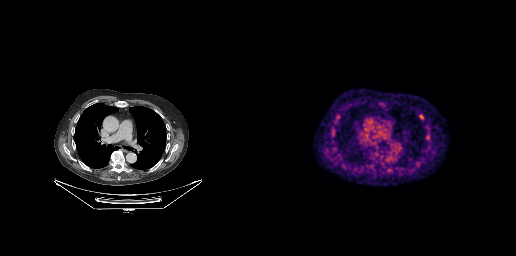
Left: CT. Right: PSMA PET, same axial level, [18F]PSMA-1007 tracer. Acquired on GE Discovery 690. PET matrix 256×256, 2.7 mm in-plane voxel size. Coordinates are pixels of the whole 516×256 image, on the PET (right) panel. Small PSMA-avid focus (2 to 4 PET voxels across) near (center x, center y): (421, 117).